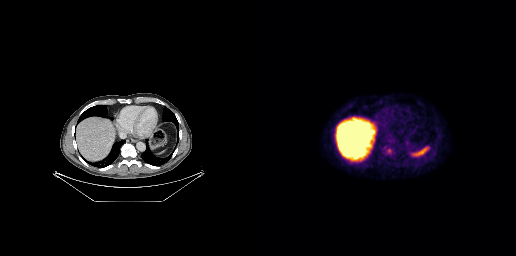
Findings: Coordinates are pixels of the whole 516×256 image, on the PET (right) panel. PSMA-avid tumor lesion bounding box (x0,y0,x1,y1): [387,148,392,152].
Technique: Paired axial CT (left) and PSMA PET (right), [18F]PSMA-1007 tracer. acquired on GE Discovery 690. slice position z = -302 mm.